Paired axial CT (left) and PSMA PET (right), 18F tracer.
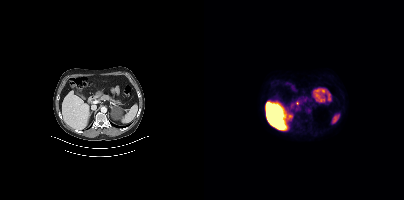
This slice has no annotated PSMA-avid lesion.